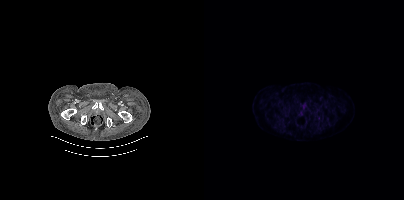
Two-panel axial: CT | PSMA PET, [18F]PSMA-1007 tracer. Acquired on Siemens Biograph mCT Flow 20. Slice 42 of 344. No tumor lesions annotated on this slice.